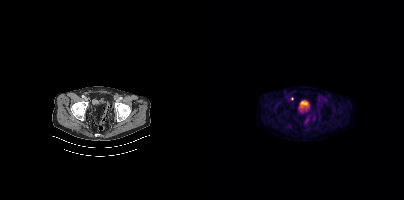
Coordinates are pixels of the whole 404×200 image, on the PET (right) panel. Small PSMA-avid focus (2 to 4 PET voxels across) near (center x, center y): (292, 98).
modality: PSMA PET/CT | tracer: [18F]PSMA-1007 | view: axial | PET matrix: 200×200